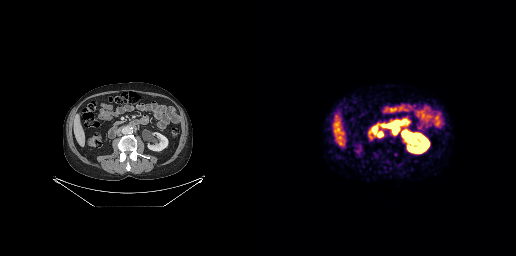
{"image_size":[516,256],"boxes_on":"pet_panel","coord_format":"x0,y0,x1,y1","lesion_bboxes":[[388,125,398,134],[377,132,383,137]],"modality":"PSMA PET/CT","view":"axial","tracer":"[68Ga]Ga-PSMA-11"}